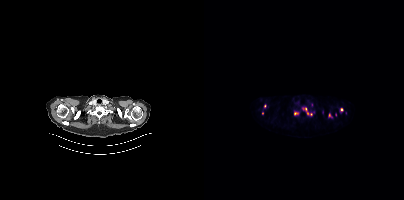
{"modality":"PSMA PET/CT","view":"axial","tracer":"18F","image_size":[404,200],"boxes_on":"pet_panel","coord_format":"x0,y0,x1,y1","partial":true,"lesion_bboxes":[],"small_foci_centers":[[295,113],[264,106],[262,113],[305,109],[341,109],[307,113]]}